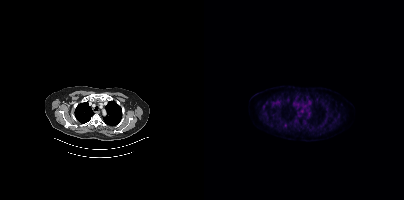
Findings: Negative for PSMA-avid disease on this slice.
- Paired axial CT (left) and PSMA PET (right), [18F]PSMA-1007 tracer
- slice 290 of 381